- Two-panel axial: CT | PSMA PET, 18F-PSMA tracer
- PET matrix 200×200, 4.1 mm in-plane voxel size
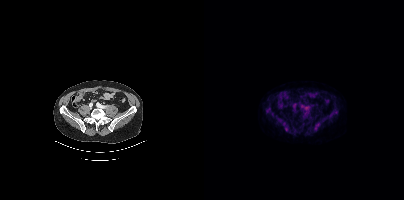
Findings: This slice has no annotated PSMA-avid lesion.